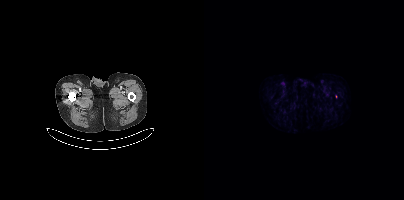
Findings: Only PSMA-avid lesion pieces thinner than 2 PET voxels on this slice (not listed).
Technique: Paired axial CT (left) and PSMA PET (right), 18F-PSMA tracer. acquired on Siemens Biograph mCT Flow 20. slice 22 of 395. PET matrix 200×200, 4.1 mm in-plane voxel size.